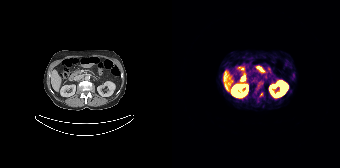
{"modality":"PSMA PET/CT","view":"axial","tracer":"68Ga","image_size":[340,168],"boxes_on":"pet_panel","coord_format":"x0,y0,x1,y1","partial":true,"lesion_bboxes":[]}